The head region is masked for de-identification.
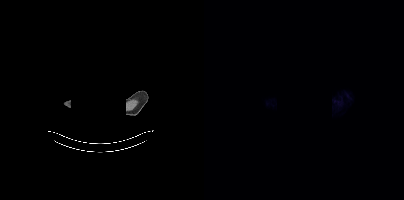
No tumor lesions annotated on this slice.